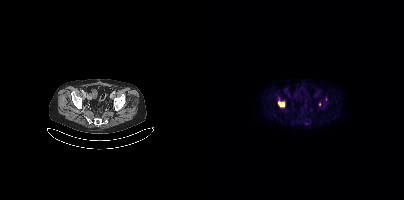
Findings: Coordinates are pixels of the whole 404×200 image, on the PET (right) panel. (showing 2 of 3 foci) PSMA-avid tumor lesion bounding box (x0, y0)-(x1, y1): (278, 101)-(284, 106). Small PSMA-avid focus (2 to 4 PET voxels across) near (center x, center y): (319, 103).
- Two-panel axial: CT | PSMA PET, 18F tracer
- acquired on Siemens Biograph mCT Flow 20
- slice position z = -1400 mm